modality: PSMA PET/CT | tracer: [18F]PSMA-1007 | view: axial | PET matrix: 256×256
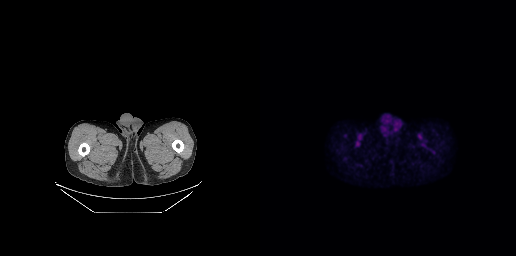
No tumor lesions annotated on this slice.